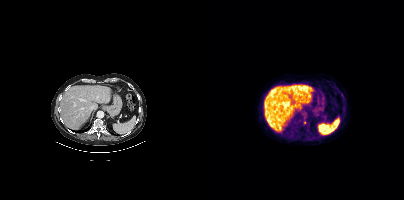
{"modality":"PSMA PET/CT","view":"axial","tracer":"[18F]PSMA-1007","image_size":[404,200],"boxes_on":"pet_panel","coord_format":"x0,y0,x1,y1","lesion_bboxes":[],"small_foci_centers":[[304,122]]}